Paired axial CT (left) and PSMA PET (right), 18F-PSMA tracer.
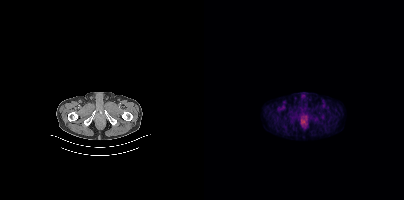
This slice has no annotated PSMA-avid lesion.